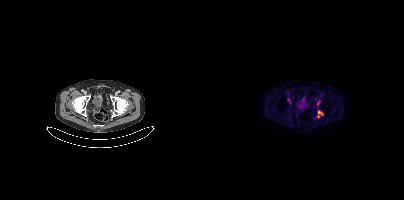
{"modality":"PSMA PET/CT","view":"axial","tracer":"18F","image_size":[404,200],"boxes_on":"pet_panel","coord_format":"x0,y0,x1,y1","partial":true,"lesion_bboxes":[[318,111,322,114]],"small_foci_centers":[[318,102],[318,116],[288,99]]}